Any black rectangle over the head is a privacy mask, not anatomy. Paired axial CT (left) and PSMA PET (right), [18F]PSMA-1007 tracer. Acquired on Siemens Biograph 64-4R TruePoint. Slice position z = -560 mm. PET matrix 168×168, 4.1 mm in-plane voxel size.
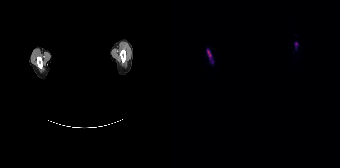
Coordinates are pixels of the whole 340×168 image, on the PET (right) panel. PSMA-avid tumor lesion bounding boxes:
| # | x0 | y0 | x1 | y1 |
|---|---|---|---|---|
| 1 | 207 | 50 | 211 | 58 |
| 2 | 295 | 42 | 298 | 47 |